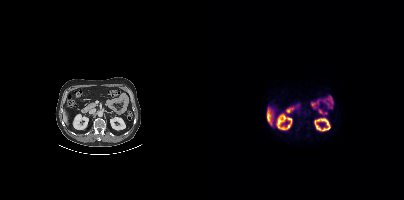
Coordinates are pixels of the whole 404×200 image, on the PET (right) panel. Small PSMA-avid focus (2 to 4 PET voxels across) near (center x, center y): (309, 112).